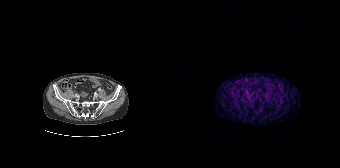
No PSMA-avid tumor lesions on this slice.
modality: PSMA PET/CT | tracer: 68Ga-PSMA | view: axial | PET matrix: 168×168